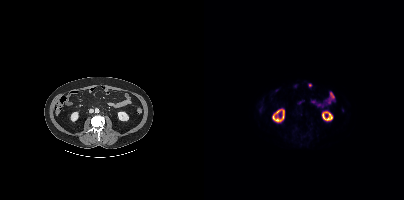
modality: PSMA PET/CT | tracer: [18F]PSMA-1007 | view: axial | PET matrix: 200×200
No PSMA-avid tumor lesions on this slice.